- Two-panel axial: CT | PSMA PET, 18F-PSMA tracer
- slice position z = -998 mm
- PET matrix 200×200, 4.1 mm in-plane voxel size
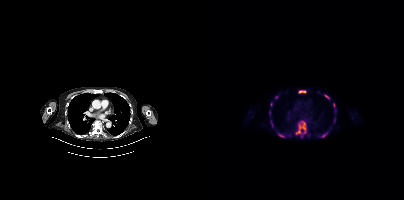
Findings: Coordinates are pixels of the whole 404×200 image, on the PET (right) panel. (showing 11 of 14 foci) PSMA-avid tumor lesion bounding boxes (x0, y0)-(x1, y1): (295, 121)-(306, 138) / (279, 133)-(285, 137) / (299, 90)-(305, 93) / (270, 120)-(273, 126) / (324, 94)-(329, 99) / (321, 134)-(325, 137) / (275, 95)-(278, 99) / (270, 102)-(272, 106) / (333, 103)-(335, 107). Small PSMA-avid foci (2 to 4 PET voxels across) near (center x, center y): (335, 110) / (269, 113).